Technique: Two-panel axial: CT | PSMA PET, [18F]PSMA-1007 tracer. acquired on Siemens Biograph mCT Flow 20.
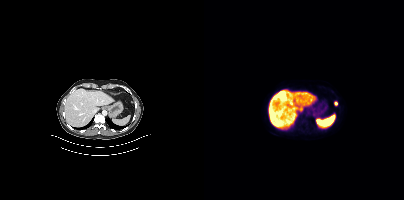
Findings: Coordinates are pixels of the whole 404×200 image, on the PET (right) panel. PSMA-avid tumor lesion bounding box (x0,y0,x1,y1): [334,101,337,105].